Paired axial CT (left) and PSMA PET (right), 18F tracer. Slice position z = -22 mm. PET matrix 200×200, 4.1 mm in-plane voxel size.
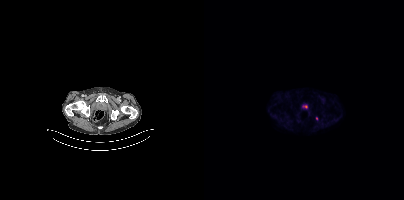
Only PSMA-avid lesion pieces thinner than 2 PET voxels on this slice (not listed).